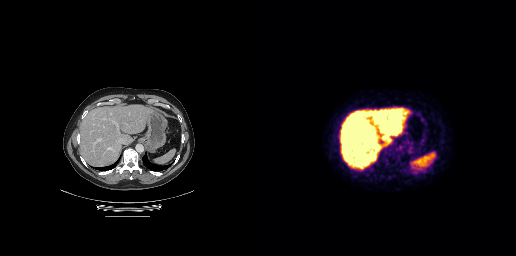
This slice has no annotated PSMA-avid lesion.